- Paired axial CT (left) and PSMA PET (right), 18F tracer
- slice 346 of 423
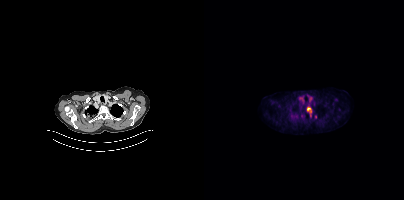
Findings: Coordinates are pixels of the whole 404×200 image, on the PET (right) panel. PSMA-avid tumor lesion bounding box (x0, y0)-(x1, y1): (306, 106)-(311, 116). Small PSMA-avid focus (2 to 4 PET voxels across) near (center x, center y): (315, 116).